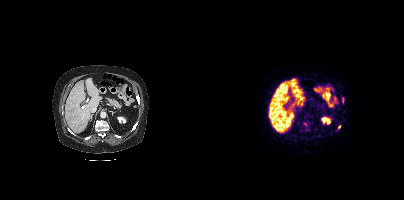
Findings: Coordinates are pixels of the whole 404×200 image, on the PET (right) panel. (showing 2 of 3 foci) PSMA-avid tumor lesion bounding box (x1, y1, x2, y2): x1=342 y1=98 x2=343 y2=102. Small PSMA-avid focus (2 to 4 PET voxels across) near (center x, center y): (339, 126).
Technique: Two-panel axial: CT | PSMA PET, 68Ga tracer. PET matrix 200×200, 4.1 mm in-plane voxel size.